Left: CT. Right: PSMA PET, same axial level, 18F tracer. Slice position z = -773 mm.
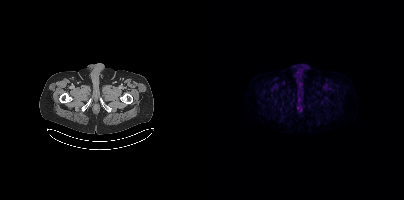
No PSMA-avid tumor lesions on this slice.